deidentification: region redacted | modality: PSMA PET/CT | tracer: [18F]PSMA-1007 | view: axial | PET matrix: 200×200
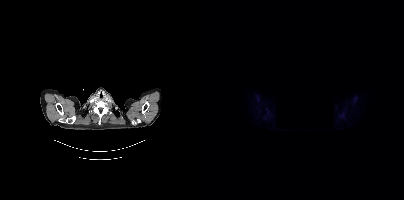
No PSMA-avid tumor lesions on this slice.